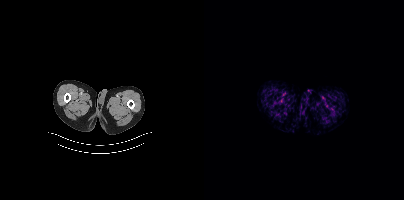
Negative for PSMA-avid disease on this slice.